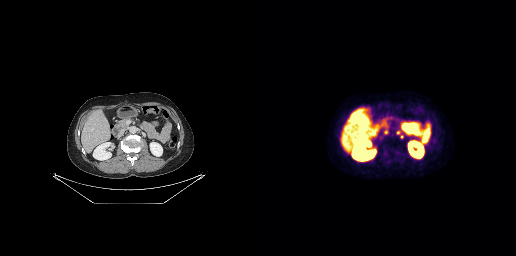
Coordinates are pixels of the whole 516×256 image, on the PET (right) panel. Small PSMA-avid foci (2 to 4 PET voxels across) near (center x, center y): (398, 132); (386, 131); (402, 136).